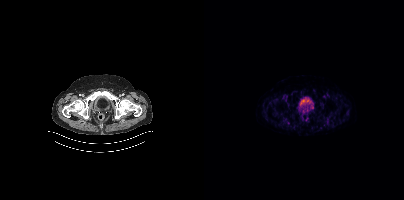
Left: CT. Right: PSMA PET, same axial level, 18F-PSMA tracer. Acquired on Siemens Biograph mCT Flow 20. This slice has no annotated PSMA-avid lesion.